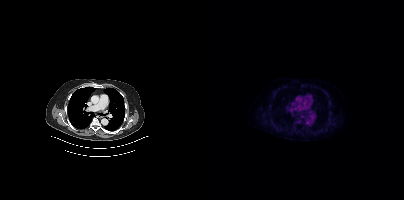
Negative for PSMA-avid disease on this slice. Left: CT. Right: PSMA PET, same axial level, 18F tracer. PET matrix 200×200, 4.1 mm in-plane voxel size.